Face de-identified by blanking a block of the head. Paired axial CT (left) and PSMA PET (right), 18F-PSMA tracer. PET matrix 200×200, 4.1 mm in-plane voxel size.
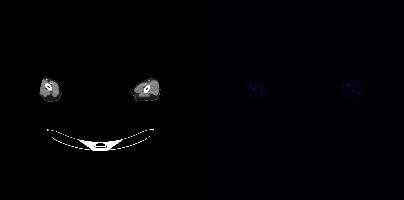
No tumor lesions annotated on this slice.